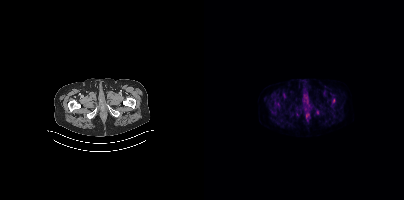
{"modality":"PSMA PET/CT","view":"axial","tracer":"18F-PSMA","image_size":[404,200],"boxes_on":"pet_panel","coord_format":"x0,y0,x1,y1","partial":true,"lesion_bboxes":[[332,98,335,103]],"small_foci_centers":[[317,112]]}